- Left: CT. Right: PSMA PET, same axial level, 68Ga tracer
- slice position z = -1194 mm
- PET matrix 200×200, 4.1 mm in-plane voxel size
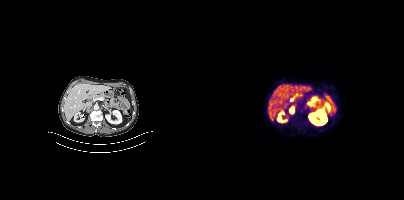
Findings: Coordinates are pixels of the whole 404×200 image, on the PET (right) panel. PSMA-avid tumor lesion bounding box (x0, y0)-(x1, y1): (290, 108)-(293, 112).